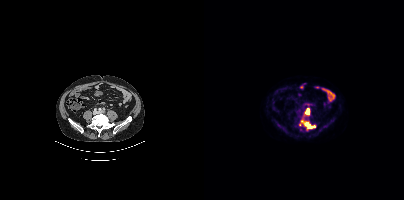
Left: CT. Right: PSMA PET, same axial level, 18F-PSMA tracer. Acquired on Siemens Biograph mCT Flow 20. Slice position z = -1429 mm. Coordinates are pixels of the whole 404×200 image, on the PET (right) panel. PSMA-avid tumor lesion bounding boxes (x0,y0,x1,y1): [301,120,315,129], [304,108,309,115]. Small PSMA-avid focus (2 to 4 PET voxels across) near (center x, center y): (299, 124).